Two-panel axial: CT | PSMA PET, 18F-PSMA tracer. Slice position z = -1622 mm.
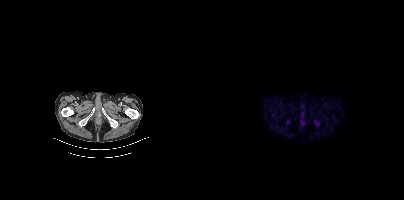
No tumor lesions annotated on this slice.